Technique: Paired axial CT (left) and PSMA PET (right), 68Ga-PSMA tracer. acquired on GE Discovery 690. slice position z = -559 mm. PET matrix 256×256, 2.7 mm in-plane voxel size.
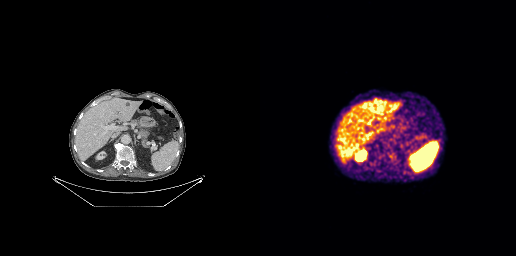
Findings: No tumor lesions annotated on this slice.